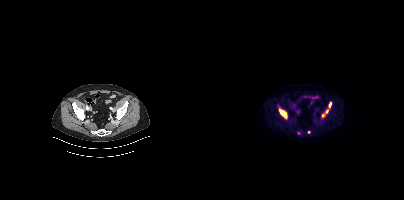
Left: CT. Right: PSMA PET, same axial level, 18F-PSMA tracer. Acquired on Siemens Biograph mCT Flow 20. Slice 88 of 407. PET matrix 200×200, 4.1 mm in-plane voxel size. Coordinates are pixels of the whole 404×200 image, on the PET (right) panel. PSMA-avid tumor lesion bounding boxes (x0, y0)-(x1, y1): (279, 109)-(287, 118); (322, 102)-(331, 117). Small PSMA-avid foci (2 to 4 PET voxels across) near (center x, center y): (298, 133); (308, 131).